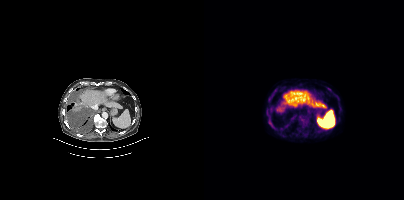
Findings: Coordinates are pixels of the whole 404×200 image, on the PET (right) panel. (showing 5 of 6 foci) PSMA-avid tumor lesion bounding boxes (x0, y0)-(x1, y1): (301, 119)-(307, 125) / (268, 96)-(271, 101) / (268, 119)-(271, 124). Small PSMA-avid foci (2 to 4 PET voxels across) near (center x, center y): (275, 89) / (328, 88).
Technique: Two-panel axial: CT | PSMA PET, [18F]PSMA-1007 tracer. acquired on Siemens Biograph mCT Flow 20. PET matrix 200×200, 4.1 mm in-plane voxel size.